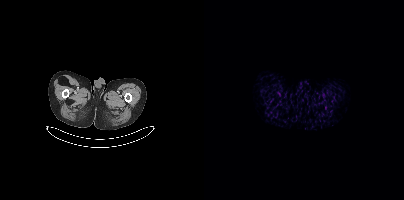
No tumor lesions annotated on this slice. Two-panel axial: CT | PSMA PET, [18F]PSMA-1007 tracer. Slice position z = -1001 mm.